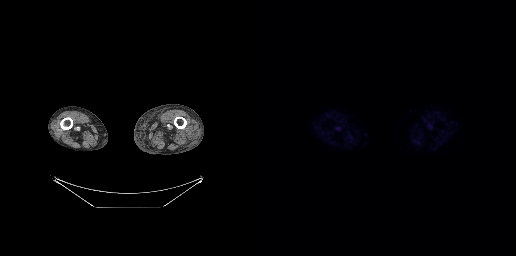
Findings: Negative for PSMA-avid disease on this slice.
- Paired axial CT (left) and PSMA PET (right), [18F]PSMA-1007 tracer
- slice 12 of 299
- PET matrix 256×256, 2.7 mm in-plane voxel size